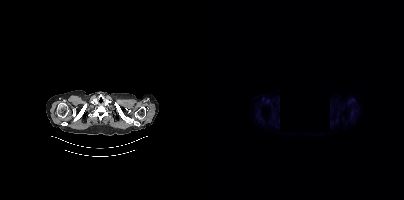
{"modality":"PSMA PET/CT","view":"axial","tracer":"18F-PSMA","image_size":[404,200],"boxes_on":"pet_panel","coord_format":"x0,y0,x1,y1","redaction":"region redacted","psma_avid_lesions":false}